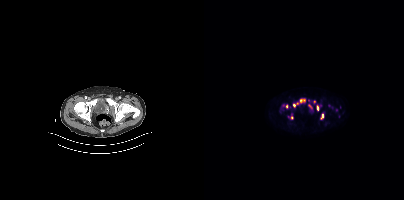
modality: PSMA PET/CT | tracer: [18F]PSMA-1007 | view: axial
Coordinates are pixels of the whole 404×200 image, on the PET (right) panel. (showing 6 of 9 foci) PSMA-avid tumor lesion bounding boxes (x0, y0)-(x1, y1): (317, 106)-(319, 110) | (321, 114)-(323, 118). Small PSMA-avid foci (2 to 4 PET voxels across) near (center x, center y): (287, 106) | (301, 100) | (294, 105) | (291, 116).